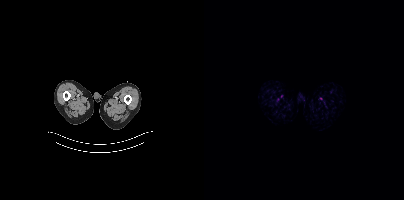
Technique: Paired axial CT (left) and PSMA PET (right), [18F]PSMA-1007 tracer. acquired on Siemens Biograph mCT Flow 20. PET matrix 200×200, 4.1 mm in-plane voxel size.
Findings: This slice has no annotated PSMA-avid lesion.